Technique: Paired axial CT (left) and PSMA PET (right), 18F tracer. slice position z = -448 mm. PET matrix 200×200, 4.1 mm in-plane voxel size.
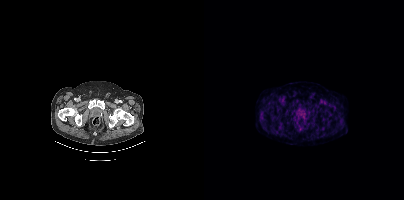
Findings: No PSMA-avid tumor lesions on this slice.